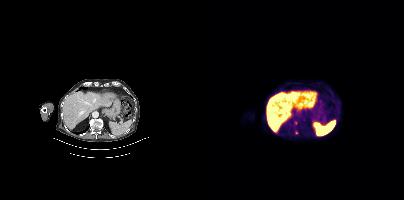
Coordinates are pixels of the whole 404×200 image, on the PET (right) panel. Small PSMA-avid foci (2 to 4 PET voxels across) near (center x, center y): (295, 122) / (296, 132).